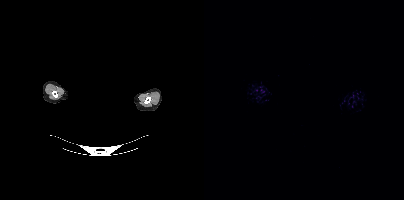
Paired axial CT (left) and PSMA PET (right), 18F tracer. PET matrix 200×200, 4.1 mm in-plane voxel size. The head region is masked for de-identification. Negative for PSMA-avid disease on this slice.